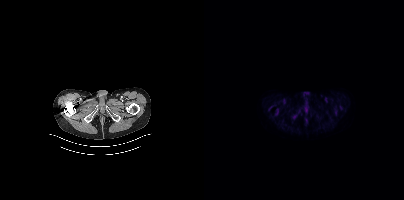
No tumor lesions annotated on this slice.